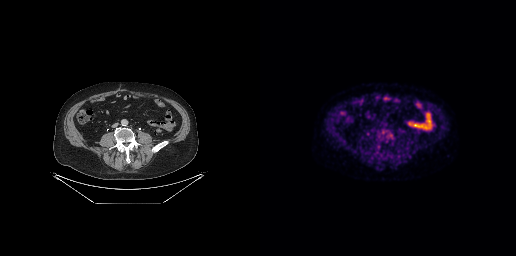
{"modality":"PSMA PET/CT","view":"axial","tracer":"18F-PSMA","image_size":[516,256],"boxes_on":"pet_panel","coord_format":"x0,y0,x1,y1","psma_avid_lesions":false}